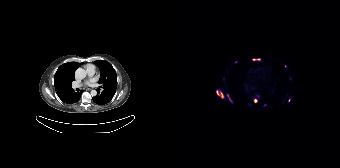
- Paired axial CT (left) and PSMA PET (right), [18F]PSMA-1007 tracer
- slice position z = -800 mm
- PET matrix 168×168, 4.1 mm in-plane voxel size
Findings: Coordinates are pixels of the whole 340×168 image, on the PET (right) panel. (showing 8 of 9 foci) PSMA-avid tumor lesion bounding boxes (x0,y0,x1,y1): [216,90,224,98], [252,58,260,60], [227,94,232,102]. Small PSMA-avid foci (2 to 4 PET voxels across) near (center x, center y): (255, 100), (289, 100), (235, 61), (285, 65), (264, 104).